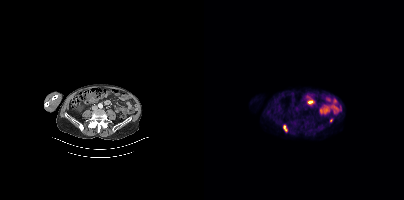
Coordinates are pixels of the whole 404×200 image, on the PET (right) panel. PSMA-avid tumor lesion bounding box (x0,y0,x1,y1): [283,125,287,131]. Small PSMA-avid focus (2 to 4 PET voxels across) near (center x, center y): (331, 120).